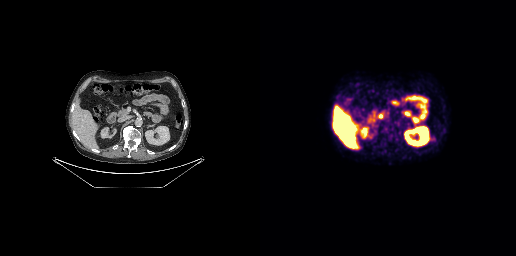
- Paired axial CT (left) and PSMA PET (right), 18F-PSMA tracer
- acquired on GE Discovery 690
- PET matrix 256×256, 2.7 mm in-plane voxel size
Findings: No tumor lesions annotated on this slice.